Left: CT. Right: PSMA PET, same axial level, 18F tracer. Acquired on Siemens Biograph mCT Flow 20. Slice position z = -1232 mm. PET matrix 200×200, 4.1 mm in-plane voxel size.
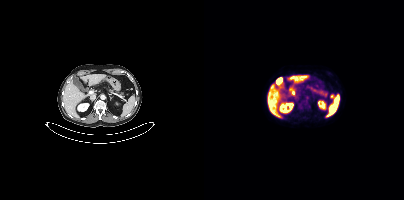
Coordinates are pixels of the whole 404×200 image, on the PET (right) panel. PSMA-avid tumor lesion bounding boxes:
| # | x0 | y0 | x1 | y1 |
|---|---|---|---|---|
| 1 | 330 | 94 | 334 | 98 |